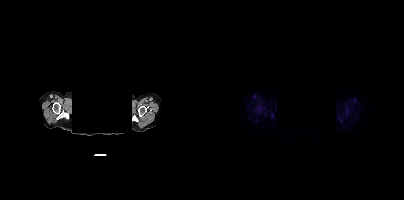
Any black rectangle over the head is a privacy mask, not anatomy. Left: CT. Right: PSMA PET, same axial level, 18F-PSMA tracer. PET matrix 200×200, 4.1 mm in-plane voxel size. Coordinates are pixels of the whole 404×200 image, on the PET (right) panel. PSMA-avid tumor lesion bounding box (x0, y0)-(x1, y1): (339, 118)-(343, 122). Small PSMA-avid focus (2 to 4 PET voxels across) near (center x, center y): (355, 99).